Paired axial CT (left) and PSMA PET (right), [18F]PSMA-1007 tracer. PET matrix 256×256, 2.7 mm in-plane voxel size. Head region blanked for anonymization (face removed).
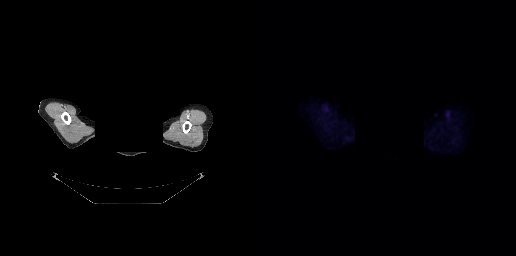
Negative for PSMA-avid disease on this slice.